- Two-panel axial: CT | PSMA PET, 68Ga tracer
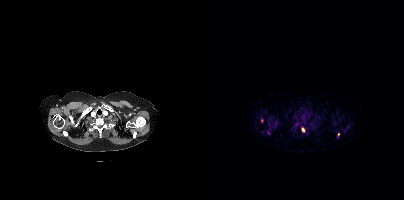
Findings: Coordinates are pixels of the whole 404×200 image, on the PET (right) panel. PSMA-avid tumor lesion bounding box (x0, y0)-(x1, y1): (302, 127)-(304, 131). Small PSMA-avid foci (2 to 4 PET voxels across) near (center x, center y): (261, 120) | (338, 134).